Two-panel axial: CT | PSMA PET, 18F tracer.
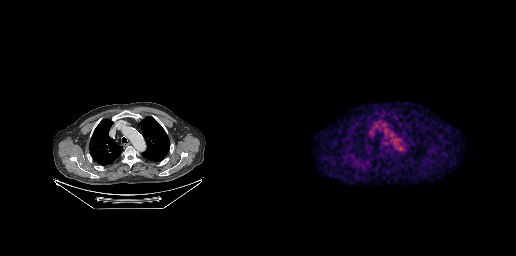
Coordinates are pixels of the whole 516×256 image, on the PET (right) panel. Small PSMA-avid focus (2 to 4 PET voxels across) near (center x, center y): (396, 145).